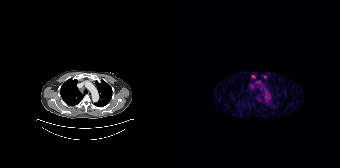
{"modality":"PSMA PET/CT","view":"axial","tracer":"18F-PSMA","image_size":[340,168],"boxes_on":"pet_panel","coord_format":"x0,y0,x1,y1","lesion_bboxes":[[251,75,255,78]],"small_foci_centers":[[264,76]]}